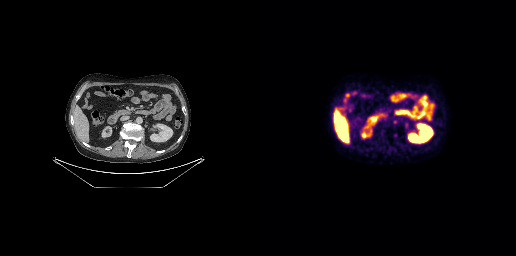
Coordinates are pixels of the whole 516×256 image, on the PET (right) panel. Small PSMA-avid foci (2 to 4 PET voxels across) near (center x, center y): (394, 121) / (395, 135).